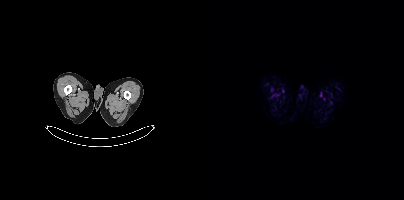
Findings: No tumor lesions annotated on this slice.
Technique: Two-panel axial: CT | PSMA PET, 18F tracer. slice position z = -1659 mm. PET matrix 200×200, 4.1 mm in-plane voxel size.